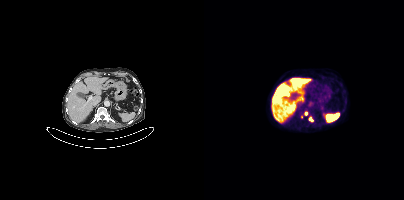
Coordinates are pixels of the whole 404×200 image, on the PET (right) panel. PSMA-avid tumor lesion bounding boxes:
| # | x0 | y0 | x1 | y1 |
|---|---|---|---|---|
| 1 | 308 | 116 | 313 | 121 |
Small PSMA-avid foci (2 to 4 PET voxels across) near (center x, center y): (305, 113); (301, 116).
Two-panel axial: CT | PSMA PET, 18F-PSMA tracer. Acquired on Siemens Biograph mCT Flow 20.